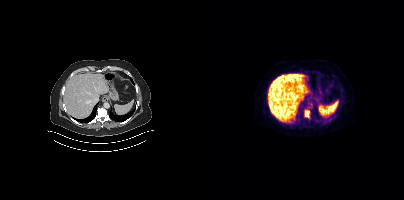
Technique: Left: CT. Right: PSMA PET, same axial level, 18F-PSMA tracer. acquired on Siemens Biograph mCT Flow 20. slice position z = -1176 mm.
Findings: Coordinates are pixels of the whole 404×200 image, on the PET (right) panel. PSMA-avid tumor lesion bounding box (x0,y0,x1,y1): [305,110,309,117].